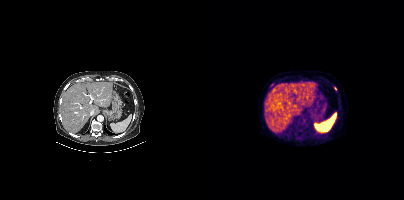
Technique: Left: CT. Right: PSMA PET, same axial level, 18F tracer. slice 265 of 448. PET matrix 200×200, 4.1 mm in-plane voxel size.
Findings: Coordinates are pixels of the whole 404×200 image, on the PET (right) panel. Small PSMA-avid foci (2 to 4 PET voxels across) near (center x, center y): (272, 84), (335, 88).